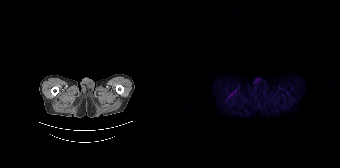
Findings: No PSMA-avid tumor lesions on this slice.
Technique: Left: CT. Right: PSMA PET, same axial level, [68Ga]Ga-PSMA-11 tracer. acquired on Siemens Biograph 64-4R TruePoint. slice position z = -1462 mm. PET matrix 168×168, 4.1 mm in-plane voxel size.